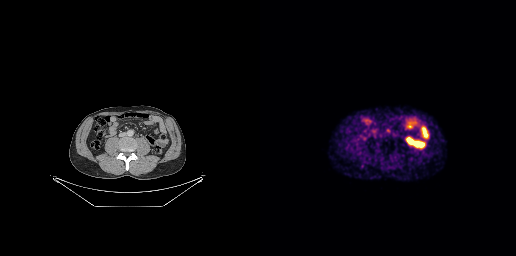
- Left: CT. Right: PSMA PET, same axial level, 68Ga-PSMA tracer
- acquired on GE Discovery 690
Findings: No tumor lesions annotated on this slice.